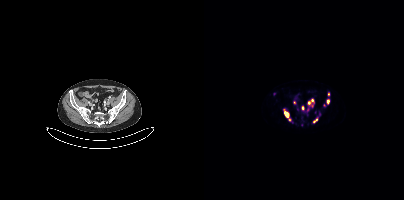
Coordinates are pixels of the whole 404×200 image, on the PET (right) panel. (showing 9 of 12 foci) PSMA-avid tumor lesion bounding boxes (x0, y0)-(x1, y1): (306, 101)-(313, 111) | (283, 109)-(289, 117) | (313, 117)-(318, 122) | (326, 100)-(328, 104). Small PSMA-avid foci (2 to 4 PET voxels across) near (center x, center y): (303, 107) | (328, 94) | (312, 100) | (294, 102) | (289, 119).